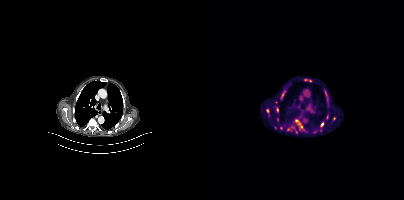
Paired axial CT (left) and PSMA PET (right), [18F]PSMA-1007 tracer. Acquired on Siemens Biograph mCT Flow 20. PET matrix 200×200, 4.1 mm in-plane voxel size. Coordinates are pixels of the whole 404×200 image, on the PET (right) panel. PSMA-avid tumor lesion bounding boxes (x0, y0)-(x1, y1): (280, 87)-(287, 97) | (294, 120)-(302, 128) | (266, 108)-(269, 116) | (276, 106)-(278, 112). Small PSMA-avid foci (2 to 4 PET voxels across) near (center x, center y): (277, 119) | (289, 84) | (276, 102) | (334, 118) | (293, 127) | (312, 132).